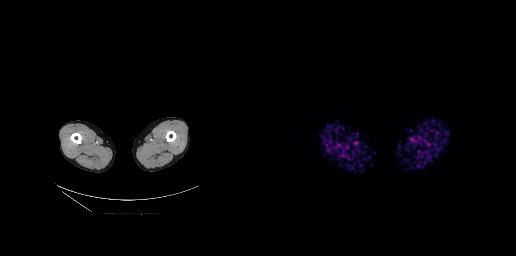
No PSMA-avid tumor lesions on this slice.